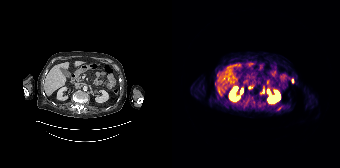
Coordinates are pixels of the whole 340×168 image, on the PET (right) panel. Small PSMA-avid foci (2 to 4 PET voxels across) near (center x, center y): (292, 81) | (263, 91). Left: CT. Right: PSMA PET, same axial level, 68Ga tracer.